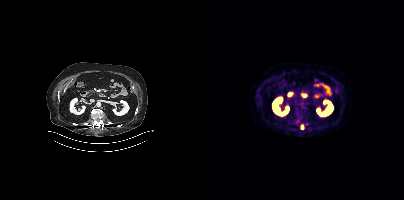
{"modality":"PSMA PET/CT","view":"axial","tracer":"18F","image_size":[404,200],"boxes_on":"pet_panel","coord_format":"x0,y0,x1,y1","lesion_bboxes":[],"small_foci_centers":[[302,127]]}